- Paired axial CT (left) and PSMA PET (right), [18F]PSMA-1007 tracer
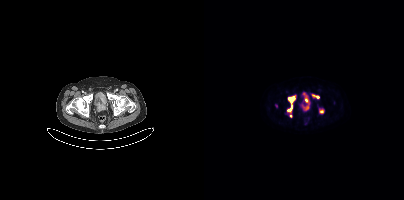
Findings: Coordinates are pixels of the whole 404×200 image, on the PET (right) panel. PSMA-avid tumor lesion bounding boxes (x1, y1, x2, y2): x1=302 y1=95 x2=309 y2=110; x1=288 y1=94 x2=296 y2=103; x1=287 y1=105 x2=292 y2=111; x1=313 y1=95 x2=318 y2=98. Small PSMA-avid foci (2 to 4 PET voxels across) near (center x, center y): (276, 105); (321, 110); (290, 115).